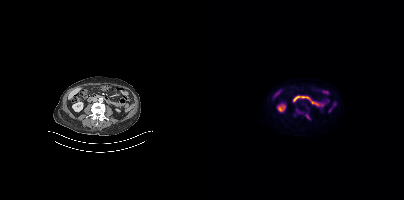
Coordinates are pixels of the whole 404×200 image, on the PET (right) panel. (showing 2 of 3 foci) PSMA-avid tumor lesion bounding boxes (x0,y0,x1,y1): [305,113,310,119] [296,109,303,113].